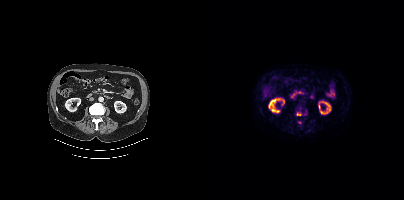
Technique: Two-panel axial: CT | PSMA PET, [18F]PSMA-1007 tracer. acquired on Siemens Biograph mCT Flow 20. slice 201 of 454. PET matrix 200×200, 4.1 mm in-plane voxel size.
Findings: Coordinates are pixels of the whole 404×200 image, on the PET (right) panel. PSMA-avid tumor lesion bounding box (x0, y0)-(x1, y1): (296, 112)-(301, 115). Small PSMA-avid focus (2 to 4 PET voxels across) near (center x, center y): (299, 122).